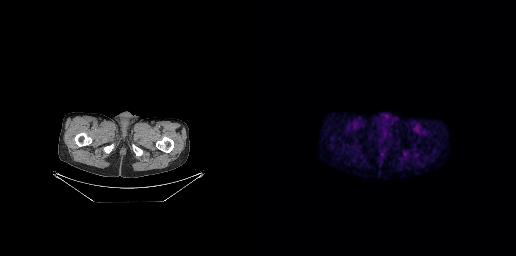
No tumor lesions annotated on this slice.
modality: PSMA PET/CT | tracer: 68Ga | view: axial | PET matrix: 256×256